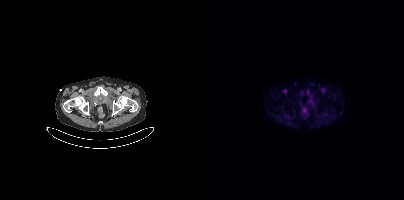
Technique: Two-panel axial: CT | PSMA PET, [18F]PSMA-1007 tracer. slice position z = -1690 mm. PET matrix 200×200, 4.1 mm in-plane voxel size.
Findings: Negative for PSMA-avid disease on this slice.